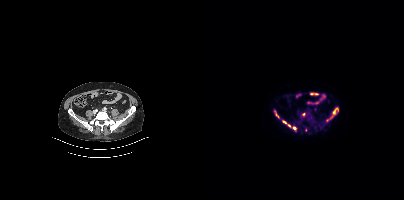
{"modality":"PSMA PET/CT","view":"axial","tracer":"18F-PSMA","image_size":[404,200],"boxes_on":"pet_panel","coord_format":"x0,y0,x1,y1","partial":true,"lesion_bboxes":[[332,107,338,114],[276,113,278,117]],"small_foci_centers":[[284,122],[294,128],[289,125],[303,114],[305,130]]}